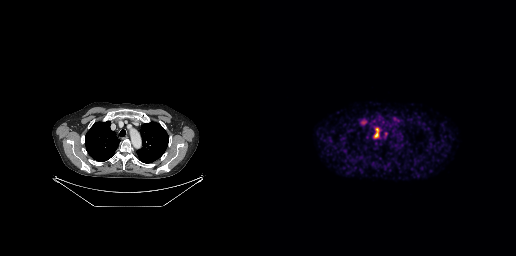
Technique: Paired axial CT (left) and PSMA PET (right), [68Ga]Ga-PSMA-11 tracer. acquired on GE Discovery 690. slice position z = -347 mm.
Findings: Coordinates are pixels of the whole 516×256 image, on the PET (right) panel. PSMA-avid tumor lesion bounding box (x0,y0,x1,y1): [374,129,378,137].